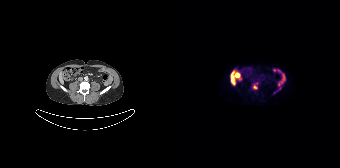
Coordinates are pixels of the whole 340×168 image, on the PET (right) panel. (showing 1 of 2 foci) PSMA-avid tumor lesion bounding box (x0,y0,x1,y1): [253,82,257,89].